modality: PSMA PET/CT | tracer: 18F | view: axial
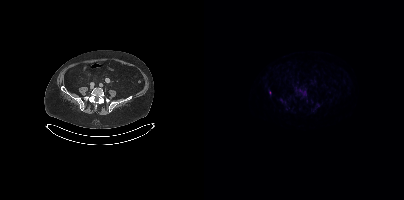
Coordinates are pixels of the whole 404×200 image, on the PET (right) panel. Small PSMA-avid focus (2 to 4 PET voxels across) near (center x, center y): (269, 92).